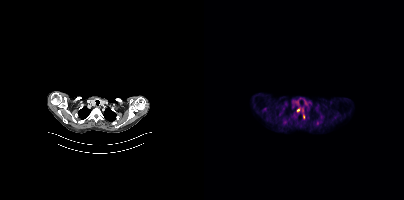
Coordinates are pixels of the whole 404×200 image, on the PET (right) panel. Small PSMA-avid foci (2 to 4 PET voxels across) near (center x, center y): (298, 110) | (303, 116).